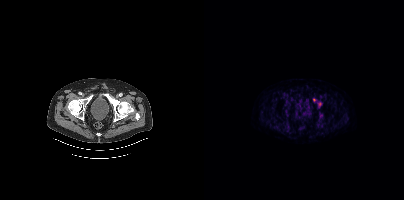
{"modality":"PSMA PET/CT","view":"axial","tracer":"18F","image_size":[404,200],"boxes_on":"pet_panel","coord_format":"x0,y0,x1,y1","lesion_bboxes":[],"small_foci_centers":[[314,99],[319,103]]}